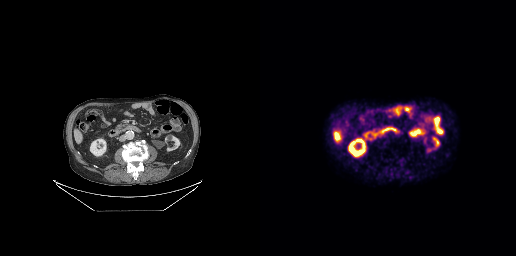
Left: CT. Right: PSMA PET, same axial level, 18F tracer. Acquired on GE Discovery 690. Slice position z = -493 mm. PET matrix 256×256, 2.7 mm in-plane voxel size. No PSMA-avid tumor lesions on this slice.